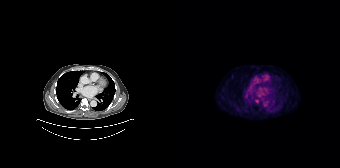
{"image_size":[340,168],"boxes_on":"pet_panel","coord_format":"x0,y0,x1,y1","lesion_bboxes":[],"small_foci_centers":[[256,100]],"modality":"PSMA PET/CT","view":"axial","tracer":"18F-PSMA"}